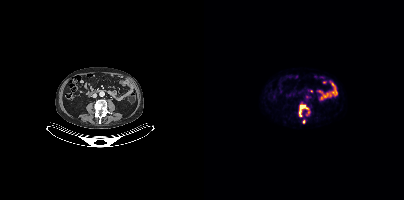
{"modality":"PSMA PET/CT","view":"axial","tracer":"18F","image_size":[404,200],"boxes_on":"pet_panel","coord_format":"x0,y0,x1,y1","lesion_bboxes":[[299,105,305,116]],"small_foci_centers":[[307,109],[303,121],[306,114]]}